A rectangular region was set to black for de-identification. Left: CT. Right: PSMA PET, same axial level, 18F tracer. Slice position z = -850 mm. PET matrix 168×168, 4.1 mm in-plane voxel size.
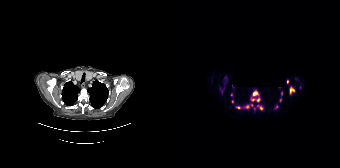
Coordinates are pixels of the whole 340×168 image, on the PET (right) panel. PSMA-avid tumor lesion bounding boxes (partial; 3 more foci not listed):
| # | x0 | y0 | x1 | y1 |
|---|---|---|---|---|
| 1 | 289 | 86 | 294 | 94 |
| 2 | 252 | 90 | 258 | 96 |
| 3 | 251 | 98 | 260 | 101 |
| 4 | 219 | 87 | 224 | 93 |
| 5 | 243 | 105 | 249 | 108 |
| 6 | 236 | 106 | 241 | 109 |
| 7 | 224 | 78 | 227 | 84 |
| 8 | 232 | 84 | 233 | 88 |
Small PSMA-avid foci (2 to 4 PET voxels across) near (center x, center y): (261, 107); (287, 81); (281, 93); (280, 99); (231, 94); (251, 104); (276, 106).